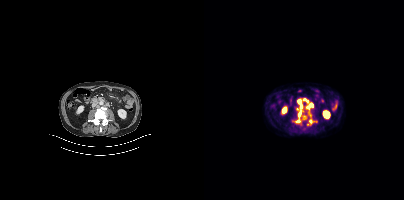
Findings: Coordinates are pixels of the whole 404×200 image, on the PET (right) panel. (showing 5 of 10 foci) PSMA-avid tumor lesion bounding boxes (x1, y1, x2, y2): x1=295 y1=110 x2=301 y2=122 | x1=297 y1=99 x2=302 y2=108 | x1=307 y1=103 x2=312 y2=108 | x1=304 y1=98 x2=308 y2=102 | x1=309 y1=119 x2=312 y2=123.
Technique: Paired axial CT (left) and PSMA PET (right), [18F]PSMA-1007 tracer. acquired on Siemens Biograph mCT Flow 20.